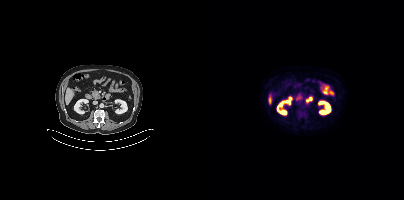
Findings: This slice has no annotated PSMA-avid lesion.
- Left: CT. Right: PSMA PET, same axial level, [18F]PSMA-1007 tracer